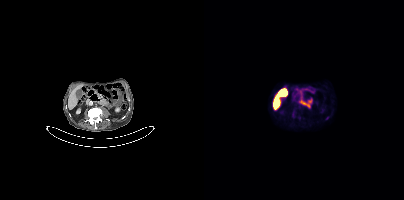
Findings: Negative for PSMA-avid disease on this slice.
- Two-panel axial: CT | PSMA PET, 18F tracer
- acquired on Siemens Biograph mCT Flow 20
- slice 141 of 354